Two-panel axial: CT | PSMA PET, 18F-PSMA tracer. Acquired on Siemens Biograph mCT Flow 20.
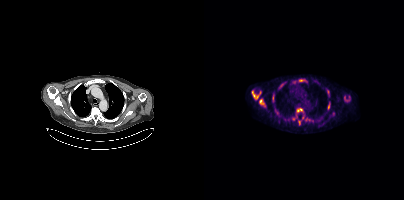
Coordinates are pixels of the whole 404×200 image, on the PET (right) panel. PSMA-avid tumor lesion bounding boxes (partial; 5 more foci not listed):
| # | x0 | y0 | x1 | y1 |
|---|---|---|---|---|
| 1 | 252 | 91 | 258 | 98 |
| 2 | 297 | 108 | 302 | 112 |
| 3 | 259 | 99 | 263 | 104 |
| 4 | 272 | 94 | 274 | 100 |
| 5 | 299 | 79 | 305 | 81 |
| 6 | 279 | 84 | 282 | 88 |
| 7 | 328 | 102 | 330 | 109 |
Small PSMA-avid foci (2 to 4 PET voxels across) near (center x, center y): (299, 122); (328, 91); (293, 118).